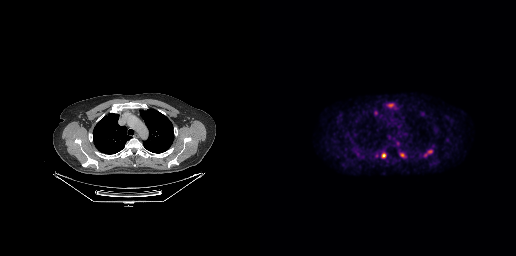
{"image_size":[516,256],"boxes_on":"pet_panel","coord_format":"x0,y0,x1,y1","partial":true,"lesion_bboxes":[[425,150,432,156],[382,153,385,157]],"small_foci_centers":[[402,155]],"modality":"PSMA PET/CT","view":"axial","tracer":"[18F]PSMA-1007"}